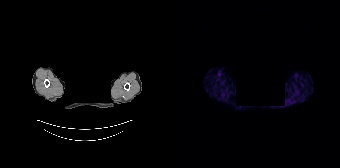
modality: PSMA PET/CT | tracer: 68Ga-PSMA | view: axial | PET matrix: 168×168 | redaction: facial region redacted
No tumor lesions annotated on this slice.